Paired axial CT (left) and PSMA PET (right), [18F]PSMA-1007 tracer. Slice position z = -361 mm. PET matrix 200×200, 4.1 mm in-plane voxel size.
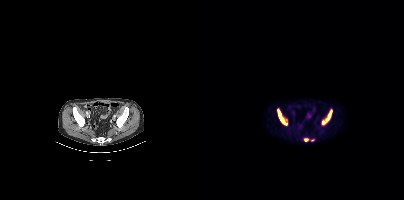
Coordinates are pixels of the whole 404×200 image, on the PET (right) panel. PSMA-avid tumor lesion bounding boxes (x1, y1, x2, y2): x1=321 y1=109 x2=332 y2=125; x1=278 y1=109 x2=286 y2=124. Small PSMA-avid foci (2 to 4 PET voxels across) near (center x, center y): (306, 140); (313, 140).